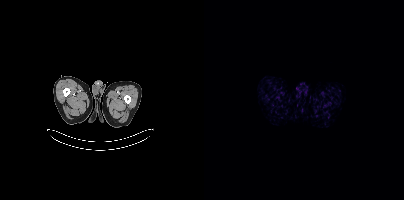
No PSMA-avid tumor lesions on this slice.